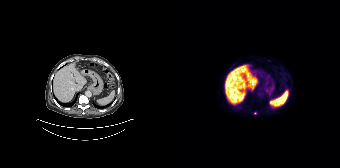
Two-panel axial: CT | PSMA PET, 18F tracer. Coordinates are pixels of the whole 340×168 image, on the PET (right) panel. Small PSMA-avid focus (2 to 4 PET voxels across) near (center x, center y): (255, 113).